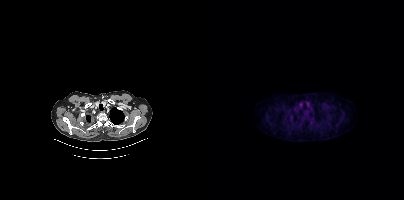
Paired axial CT (left) and PSMA PET (right), 18F tracer. No tumor lesions annotated on this slice.